Left: CT. Right: PSMA PET, same axial level, 18F tracer. PET matrix 200×200, 4.1 mm in-plane voxel size.
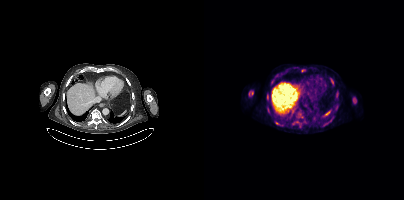
Coordinates are pixels of the whole 404×200 image, on the PET (right) panel. (showing 7 of 9 foci) PSMA-avid tumor lesion bounding boxes (x1, y1, x2, y2): x1=249 y1=91 x2=253 y2=95; x1=353 y1=98 x2=356 y2=103; x1=267 y1=106 x2=269 y2=112; x1=331 y1=79 x2=333 y2=84; x1=267 y1=94 x2=268 y2=98. Small PSMA-avid foci (2 to 4 PET voxels across) near (center x, center y): (277, 123); (276, 75).